Two-panel axial: CT | PSMA PET, 18F tracer. Acquired on Siemens Biograph mCT Flow 20. Slice position z = -1174 mm.
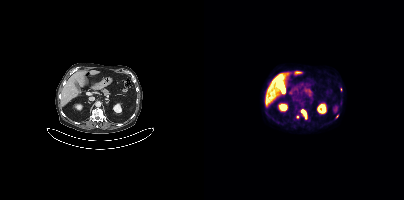
Coordinates are pixels of the whole 404×200 image, on the PET (right) panel. (showing 3 of 4 foci) PSMA-avid tumor lesion bounding box (x0, y0)-(x1, y1): (301, 109)-(306, 119). Small PSMA-avid foci (2 to 4 PET voxels across) near (center x, center y): (337, 116) | (297, 116).